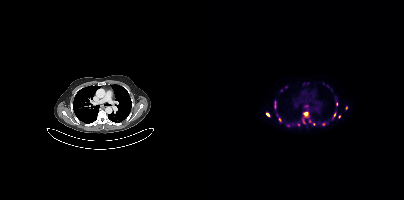
Coordinates are pixels of the whole 404×200 image, on the PET (right) panel. (showing 14 of 18 foci) PSMA-avid tumor lesion bounding boxes (x0, y0)-(x1, y1): (303, 112)-(308, 116) | (333, 112)-(336, 118) | (336, 102)-(338, 106) | (303, 119)-(305, 124). Small PSMA-avid foci (2 to 4 PET voxels across) near (center x, center y): (267, 114) | (346, 107) | (323, 124) | (280, 119) | (306, 106) | (339, 116) | (309, 121) | (288, 125) | (275, 101) | (285, 86).